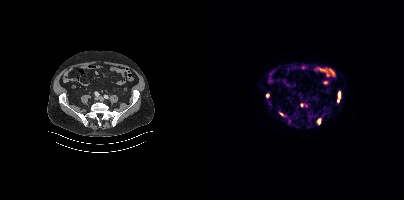
Findings: Coordinates are pixels of the whole 404×200 image, on the PET (right) panel. (showing 4 of 5 foci) PSMA-avid tumor lesion bounding boxes (x1, y1, x2, y2): x1=337 y1=91 x2=340 y2=102 / x1=317 y1=118 x2=320 y2=123 / x1=279 y1=112 x2=283 y2=115. Small PSMA-avid focus (2 to 4 PET voxels across) near (center x, center y): (267, 95).
- Left: CT. Right: PSMA PET, same axial level, 18F tracer